Left: CT. Right: PSMA PET, same axial level, 18F-PSMA tracer.
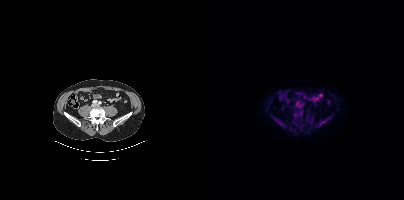
No tumor lesions annotated on this slice.